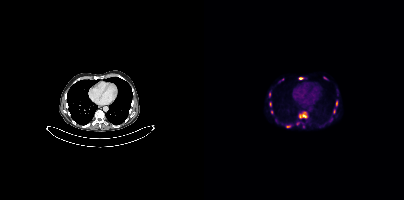
{"modality":"PSMA PET/CT","view":"axial","tracer":"[18F]PSMA-1007","image_size":[404,200],"boxes_on":"pet_panel","coord_format":"x0,y0,x1,y1","lesion_bboxes":[[299,111,307,118],[299,77,303,79],[336,101,337,105],[323,77,327,79],[286,126,290,127]],"small_foci_centers":[[270,103],[334,111],[269,94],[271,112],[282,79],[297,123]]}